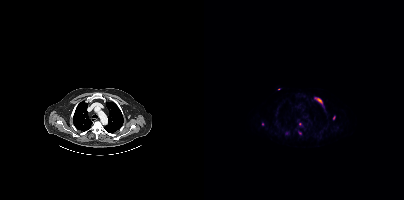
Findings: Coordinates are pixels of the whole 404×200 image, on the PET (right) panel. (showing 4 of 5 foci) PSMA-avid tumor lesion bounding box (x1, y1, x2, y2): x1=315 y1=98 x2=322 y2=103. Small PSMA-avid foci (2 to 4 PET voxels across) near (center x, center y): (334, 117); (300, 133); (299, 123).
- Left: CT. Right: PSMA PET, same axial level, [18F]PSMA-1007 tracer
- slice position z = -472 mm
- PET matrix 200×200, 4.1 mm in-plane voxel size